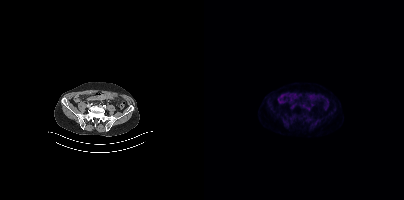
No tumor lesions annotated on this slice.